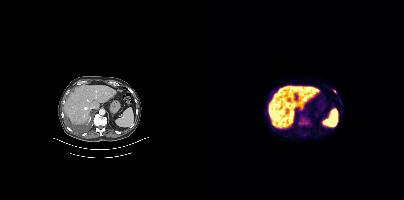
Coordinates are pixels of the whole 404×200 image, on the PET (right) panel. PSMA-avid tumor lesion bounding box (x0,y0,x1,y1): [302,119,308,124]. Small PSMA-avid focus (2 to 4 PET voxels across) near (center x, center y): (335, 91). Two-panel axial: CT | PSMA PET, 18F tracer. PET matrix 200×200, 4.1 mm in-plane voxel size.